- Two-panel axial: CT | PSMA PET, 18F tracer
- PET matrix 200×200, 4.1 mm in-plane voxel size
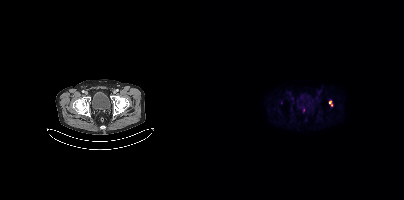
Findings: Coordinates are pixels of the whole 404×200 image, on the PET (right) panel. Small PSMA-avid focus (2 to 4 PET voxels across) near (center x, center y): (303, 109).